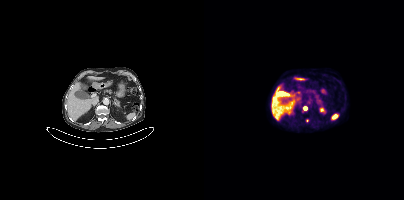
{"modality":"PSMA PET/CT","view":"axial","tracer":"[18F]PSMA-1007","image_size":[404,200],"boxes_on":"pet_panel","coord_format":"x0,y0,x1,y1","lesion_bboxes":[[303,106,307,110]],"small_foci_centers":[[307,120]]}